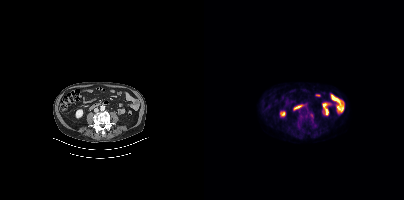
Technique: Left: CT. Right: PSMA PET, same axial level, 18F tracer. slice position z = -1314 mm. PET matrix 200×200, 4.1 mm in-plane voxel size.
Findings: Coordinates are pixels of the whole 404×200 image, on the PET (right) panel. PSMA-avid tumor lesion bounding box (x0,y0,x1,y1): [309,113,313,117].